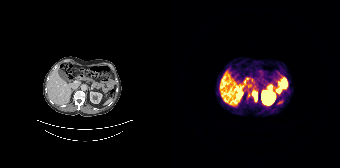
{"modality":"PSMA PET/CT","view":"axial","tracer":"68Ga-PSMA","image_size":[340,168],"boxes_on":"pet_panel","coord_format":"x0,y0,x1,y1","partial":true,"lesion_bboxes":[[252,92,256,100]]}